Two-panel axial: CT | PSMA PET, [18F]PSMA-1007 tracer. The head region is masked for de-identification.
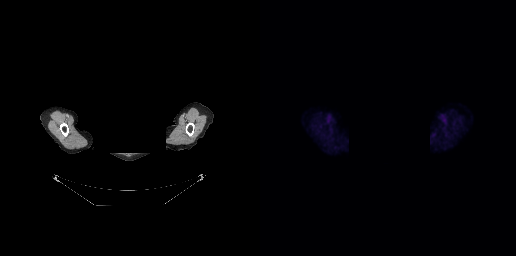
No PSMA-avid tumor lesions on this slice.